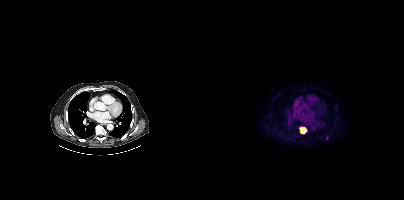
modality: PSMA PET/CT | tracer: 18F-PSMA | view: axial
Coordinates are pixels of the whole 404×200 image, on the PET (right) panel. PSMA-avid tumor lesion bounding box (x0, y0)-(x1, y1): (300, 127)-(306, 133). Small PSMA-avid focus (2 to 4 PET voxels across) near (center x, center y): (327, 137).